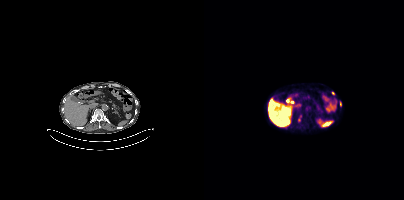
{"image_size":[404,200],"boxes_on":"pet_panel","coord_format":"x0,y0,x1,y1","lesion_bboxes":[[298,115,301,121]],"small_foci_centers":[[333,93],[340,103]],"modality":"PSMA PET/CT","view":"axial","tracer":"[18F]PSMA-1007"}